modality: PSMA PET/CT | tracer: 18F-PSMA | view: axial | PET matrix: 200×200
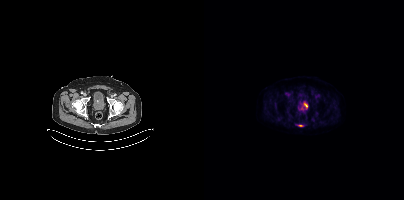
Coordinates are pixels of the whole 404×200 image, on the PET (right) panel. PSMA-avid tumor lesion bounding box (x0,y0,x1,y1): [298,125,302,126].